Technique: Paired axial CT (left) and PSMA PET (right), 18F-PSMA tracer. acquired on Siemens Biograph mCT Flow 20.
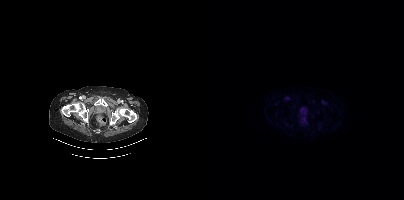
Findings: Negative for PSMA-avid disease on this slice.